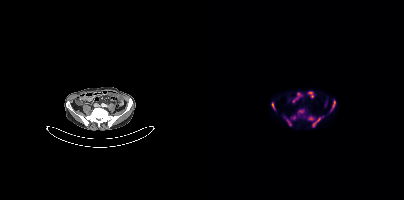
Coordinates are pixels of the whole 404×200 image, on the PET (right) panel. PSMA-avid tumor lesion bounding boxes (x0,y0,x1,y1): [330,100,335,111], [283,115,291,126], [312,117,320,126], [298,109,304,113], [291,115,296,119], [271,102,275,110], [308,117,313,120].